Technique: Two-panel axial: CT | PSMA PET, 68Ga tracer. slice position z = -1113 mm.
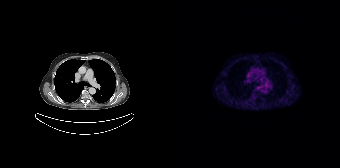
Findings: Negative for PSMA-avid disease on this slice.